A rectangular block over the head has been blanked out for de-identification.
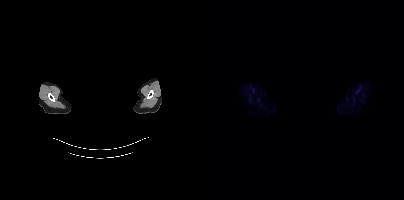
This slice has no annotated PSMA-avid lesion.